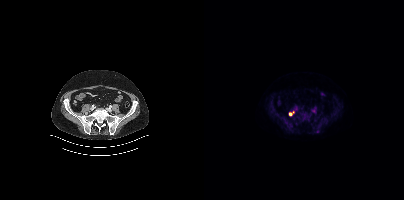
Findings: Coordinates are pixels of the whole 404×200 image, on the PET (right) panel. PSMA-avid tumor lesion bounding box (x0,y0,x1,y1): [289,111,294,115].
Technique: Two-panel axial: CT | PSMA PET, 18F-PSMA tracer. acquired on Siemens Biograph mCT Flow 20.